deidentification: face masked with black rectangle | modality: PSMA PET/CT | tracer: 18F | view: axial | PET matrix: 200×200
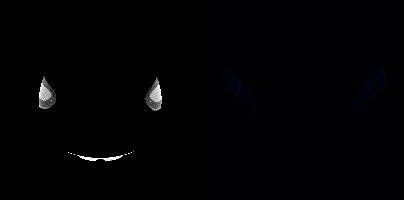
No PSMA-avid tumor lesions on this slice.